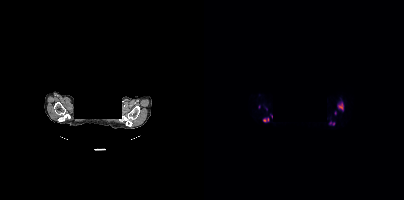
modality: PSMA PET/CT | tracer: 18F-PSMA | view: axial | redaction: rectangular block over head set to black
Coordinates are pixels of the whole 404×200 image, on the PET (right) panel. (showing 5 of 6 foci) PSMA-avid tumor lesion bounding boxes (x0,y0,x1,y1): [337,101,343,110]; [263,117,269,122]. Small PSMA-avid foci (2 to 4 PET voxels across) near (center x, center y): (335, 113); (271, 116); (333, 123).